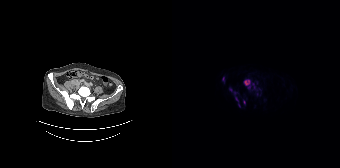
Technique: Paired axial CT (left) and PSMA PET (right), 18F tracer. acquired on Siemens Biograph 64-4R TruePoint. PET matrix 168×168, 4.1 mm in-plane voxel size.
Findings: Coordinates are pixels of the whole 340×168 image, on the PET (right) panel. (showing 6 of 7 foci) PSMA-avid tumor lesion bounding boxes (x0,y0,x1,y1): [244,80,261,91], [235,96,240,107]. Small PSMA-avid foci (2 to 4 PET voxels across) near (center x, center y): (230, 89), (235, 93), (223, 78), (257, 93).